Left: CT. Right: PSMA PET, same axial level, [68Ga]Ga-PSMA-11 tracer. Acquired on Siemens Biograph mCT Flow 20. Slice 116 of 393.
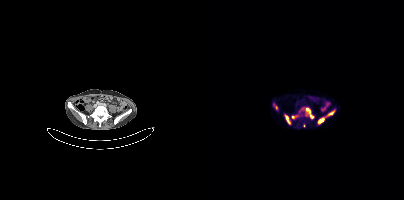
Coordinates are pixels of the whole 404×200 image, on the PET (right) panel. PSMA-avid tumor lesion bounding boxes (partial; 2 more foci not listed):
| # | x0 | y0 | x1 | y1 |
|---|---|---|---|---|
| 1 | 306 | 108 | 312 | 117 |
| 2 | 318 | 118 | 324 | 123 |
| 3 | 285 | 115 | 289 | 123 |
| 4 | 329 | 110 | 334 | 114 |
Small PSMA-avid foci (2 to 4 PET voxels across) near (center x, center y): (276, 107); (296, 116); (292, 116).